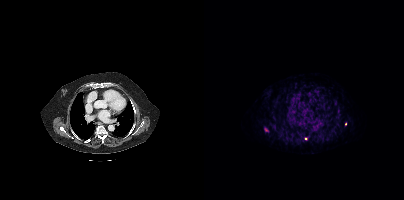
{"modality":"PSMA PET/CT","view":"axial","tracer":"68Ga-PSMA","image_size":[404,200],"boxes_on":"pet_panel","coord_format":"x0,y0,x1,y1","lesion_bboxes":[],"small_foci_centers":[[345,124],[305,138],[266,129]]}